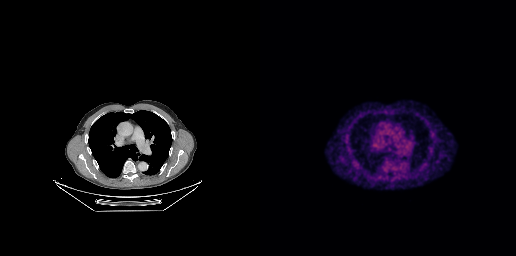
- Two-panel axial: CT | PSMA PET, 18F tracer
- acquired on GE Discovery 690
- PET matrix 256×256, 2.7 mm in-plane voxel size
Findings: Negative for PSMA-avid disease on this slice.